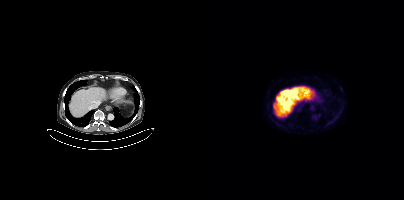
Left: CT. Right: PSMA PET, same axial level, [18F]PSMA-1007 tracer. Slice position z = 134 mm. No PSMA-avid tumor lesions on this slice.